modality: PSMA PET/CT | tracer: [18F]PSMA-1007 | view: axial | PET matrix: 200×200
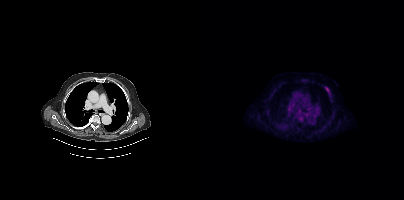
Coordinates are pixels of the whole 404×200 image, on the PET (right) panel. PSMA-avid tumor lesion bounding box (x0,y0,x1,y1): [325,87,329,91].